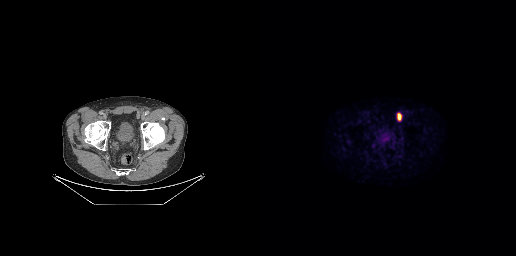
Paired axial CT (left) and PSMA PET (right), 18F-PSMA tracer. Acquired on GE Discovery 690. PET matrix 256×256, 2.7 mm in-plane voxel size. Coordinates are pixels of the whole 516×256 image, on the PET (right) panel. PSMA-avid tumor lesion bounding box (x0,y0,x1,y1): [397,113,401,120].